Head region blanked for anonymization (face removed).
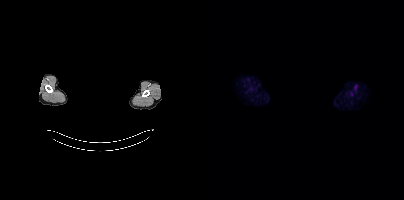
Negative for PSMA-avid disease on this slice.